Technique: Left: CT. Right: PSMA PET, same axial level, 18F-PSMA tracer. PET matrix 256×256, 2.7 mm in-plane voxel size.
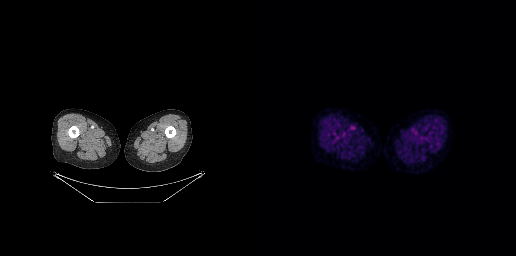
Findings: Negative for PSMA-avid disease on this slice.